Technique: Two-panel axial: CT | PSMA PET, 18F-PSMA tracer. slice position z = -952 mm.
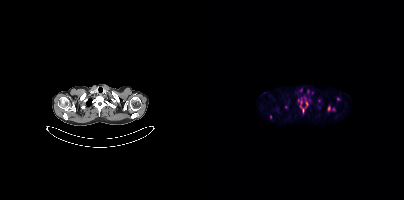
Findings: Coordinates are pixels of the whole 404×200 image, on the PET (right) panel. (showing 7 of 8 foci) PSMA-avid tumor lesion bounding boxes (x0,y0,x1,y1): [298,97,308,113] [327,105,335,111]. Small PSMA-avid foci (2 to 4 PET voxels across) near (center x, center y): (319, 101) (270, 116) (308, 91) (286, 107) (338, 98).